modality: PSMA PET/CT | tracer: 18F-PSMA | view: axial
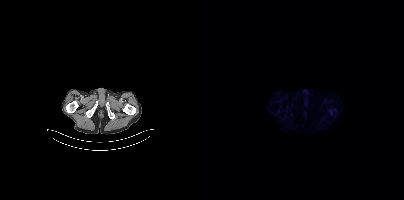
This slice has no annotated PSMA-avid lesion.